Two-panel axial: CT | PSMA PET, 18F tracer. PET matrix 200×200, 4.1 mm in-plane voxel size.
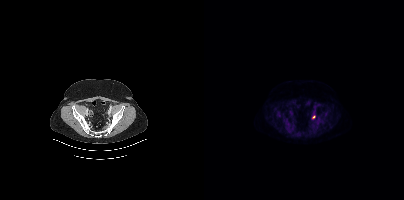
Coordinates are pixels of the whole 404×200 image, on the PET (right) panel. Small PSMA-avid focus (2 to 4 PET voxels across) near (center x, center y): (313, 117).